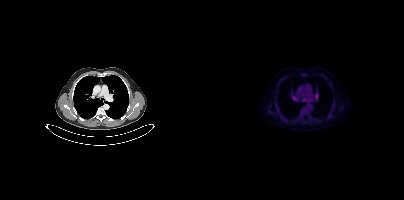
Left: CT. Right: PSMA PET, same axial level, [18F]PSMA-1007 tracer. Slice position z = -1220 mm. PET matrix 200×200, 4.1 mm in-plane voxel size. No PSMA-avid tumor lesions on this slice.